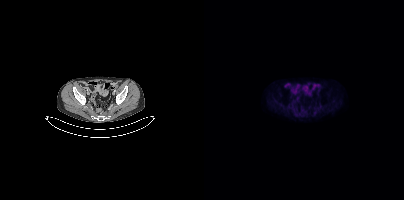
Two-panel axial: CT | PSMA PET, [18F]PSMA-1007 tracer. Slice 92 of 427. Negative for PSMA-avid disease on this slice.